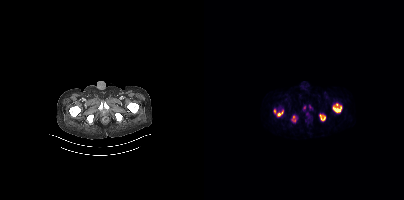
Technique: Two-panel axial: CT | PSMA PET, 68Ga-PSMA tracer. acquired on Siemens Biograph mCT Flow 20.
Findings: This slice has no annotated PSMA-avid lesion.